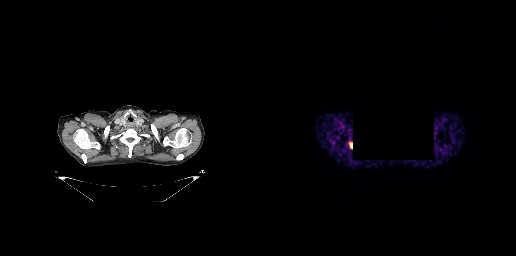
{"modality":"PSMA PET/CT","view":"axial","tracer":"68Ga","image_size":[516,256],"boxes_on":"pet_panel","coord_format":"x0,y0,x1,y1","lesion_bboxes":[[349,142,352,148]],"de-identification":"black rectangle is a privacy mask"}